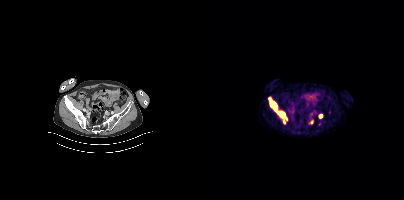
Left: CT. Right: PSMA PET, same axial level, [18F]PSMA-1007 tracer. Coordinates are pixels of the whole 404×200 image, on the PET (right) panel. PSMA-avid tumor lesion bounding boxes (x1, y1, x2, y2): x1=268 y1=97 x2=287 y2=123; x1=319 y1=114 x2=322 y2=118. Small PSMA-avid focus (2 to 4 PET voxels across) near (center x, center y): (311, 122).